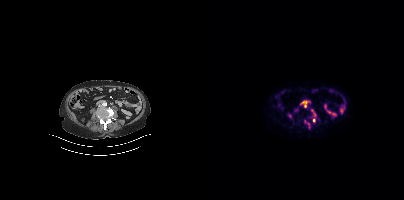
Coordinates are pixels of the whole 404×200 image, on the PET (right) panel. (showing 6 of 7 foci) PSMA-avid tumor lesion bounding boxes (x0,y0,x1,y1): [303,102,307,107]; [304,120,309,124]. Small PSMA-avid foci (2 to 4 PET voxels across) near (center x, center y): (295, 109); (314, 120); (309, 127); (314, 114).